Technique: Paired axial CT (left) and PSMA PET (right), [18F]PSMA-1007 tracer. slice position z = -1097 mm. PET matrix 200×200, 4.1 mm in-plane voxel size.
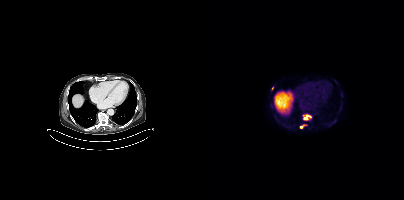
Findings: Coordinates are pixels of the whole 404×200 image, on the PET (right) panel. PSMA-avid tumor lesion bounding boxes (x1, y1, x2, y2): x1=303 y1=115 x2=307 y2=119 | x1=300 y1=124 x2=307 y2=128. Small PSMA-avid focus (2 to 4 PET voxels across) near (center x, center y): (272, 88).